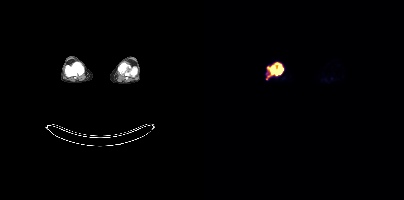
- Paired axial CT (left) and PSMA PET (right), [18F]PSMA-1007 tracer
- acquired on Siemens Biograph mCT Flow 20
- slice 275 of 963
- PET matrix 200×200, 4.1 mm in-plane voxel size
Findings: Coordinates are pixels of the whole 404×200 image, on the PET (right) panel. (showing 1 of 2 foci) PSMA-avid tumor lesion bounding box (x1, y1, x2, y2): x1=266 y1=62 x2=283 y2=79.